- Paired axial CT (left) and PSMA PET (right), [18F]PSMA-1007 tracer
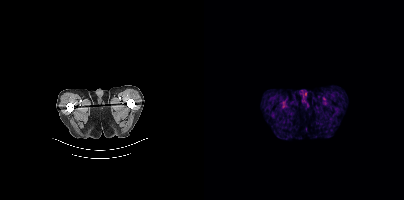
Findings: This slice has no annotated PSMA-avid lesion.